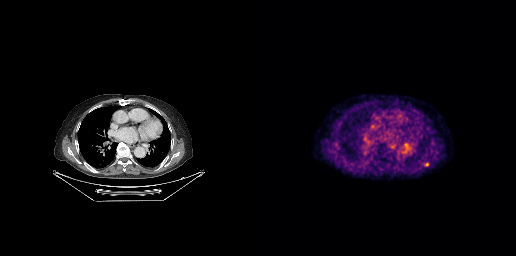
{"modality":"PSMA PET/CT","view":"axial","tracer":"[18F]PSMA-1007","image_size":[516,256],"boxes_on":"pet_panel","coord_format":"x0,y0,x1,y1","lesion_bboxes":[],"small_foci_centers":[[427,163]]}